Left: CT. Right: PSMA PET, same axial level, [18F]PSMA-1007 tracer. PET matrix 200×200, 4.1 mm in-plane voxel size.
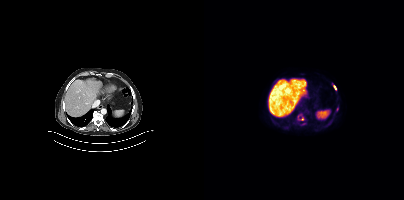
Coordinates are pixels of the whole 404×200 image, on the PET (right) panel. (showing 3 of 4 foci) PSMA-avid tumor lesion bounding box (x1, y1, x2, y2): x1=333 y1=85 x2=336 y2=89. Small PSMA-avid foci (2 to 4 PET voxels across) near (center x, center y): (337, 108) / (302, 119).